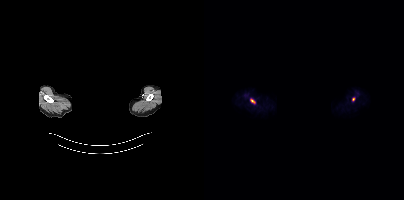
Findings: Coordinates are pixels of the whole 404×200 image, on the PET (right) panel. PSMA-avid tumor lesion bounding box (x0, y0)-(x1, y1): (251, 99)-(255, 103). Small PSMA-avid focus (2 to 4 PET voxels across) near (center x, center y): (353, 99).
Technique: Paired axial CT (left) and PSMA PET (right), [18F]PSMA-1007 tracer. slice position z = -848 mm. PET matrix 200×200, 4.1 mm in-plane voxel size.
Note: Facial anatomy redacted by setting a rectangular region of the head to black.